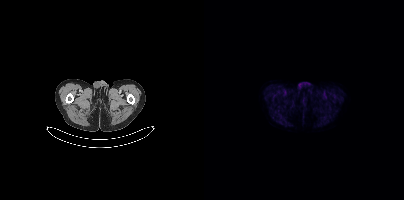
This slice has no annotated PSMA-avid lesion.